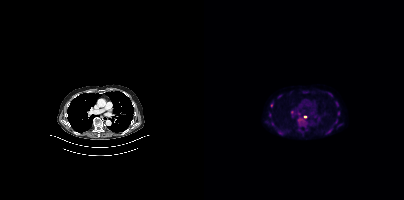
{"modality":"PSMA PET/CT","view":"axial","tracer":"[18F]PSMA-1007","image_size":[404,200],"boxes_on":"pet_panel","coord_format":"x0,y0,x1,y1","partial":true,"lesion_bboxes":[[335,101,338,106],[337,111,340,115],[270,103,272,107]],"small_foci_centers":[[330,94],[292,112],[305,116],[305,91],[269,115],[272,123],[290,92]]}